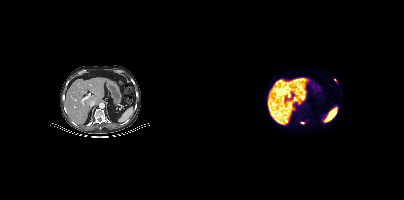
Paired axial CT (left) and PSMA PET (right), 18F-PSMA tracer. Acquired on Siemens Biograph mCT Flow 20. Slice 675 of 963. Coordinates are pixels of the whole 404×200 image, on the PET (right) panel. Small PSMA-avid foci (2 to 4 PET voxels across) near (center x, center y): (302, 122); (334, 79).